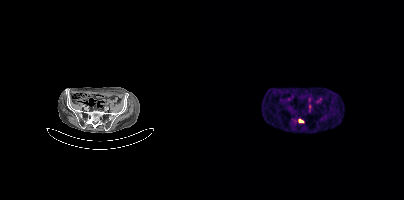
Coordinates are pixels of the whole 404×200 image, on the PET (right) panel. PSMA-avid tumor lesion bounding box (x0,y0,x1,y1): [299,119,303,122]. Small PSMA-avid focus (2 to 4 PET voxels across) near (center x, center y): (310, 106).